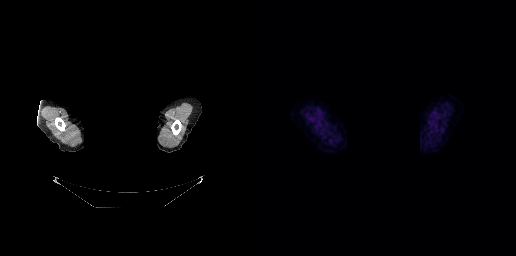
Technique: Two-panel axial: CT | PSMA PET, [18F]PSMA-1007 tracer. slice 358 of 371.
Note: Any black rectangle over the head is a privacy mask, not anatomy.
Findings: No PSMA-avid tumor lesions on this slice.